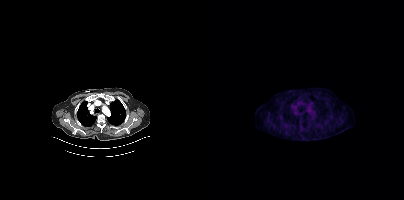
No tumor lesions annotated on this slice. Left: CT. Right: PSMA PET, same axial level, [18F]PSMA-1007 tracer.